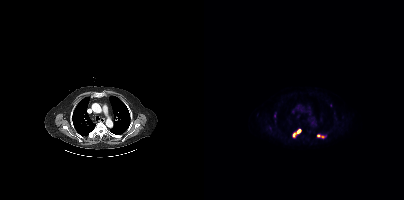
{"modality":"PSMA PET/CT","view":"axial","tracer":"18F","image_size":[404,200],"boxes_on":"pet_panel","coord_format":"x0,y0,x1,y1","lesion_bboxes":[[293,129,301,137],[317,134,324,138]]}